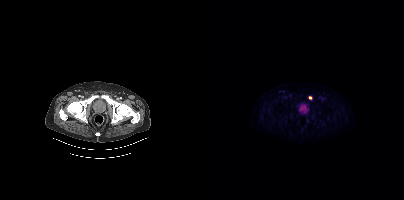
Coordinates are pixels of the whole 404×200 image, on the PET (right) panel. Small PSMA-avid focus (2 to 4 PET voxels across) near (center x, center y): (310, 97). Left: CT. Right: PSMA PET, same axial level, 18F-PSMA tracer. Slice 88 of 450. PET matrix 200×200, 4.1 mm in-plane voxel size.